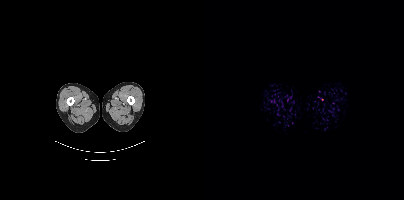
{"image_size":[404,200],"boxes_on":"pet_panel","coord_format":"x0,y0,x1,y1","psma_avid_lesions":false,"modality":"PSMA PET/CT","view":"axial","tracer":"[18F]PSMA-1007"}